modality: PSMA PET/CT | tracer: 18F | view: axial
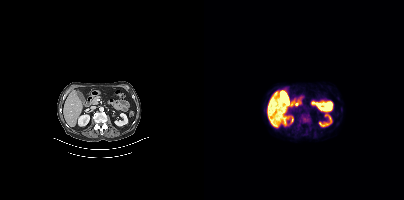
Coordinates are pixels of the whole 404×200 image, on the PET (right) panel. PSMA-avid tumor lesion bounding box (x1, y1, x2, y2): x1=300 y1=114 x2=309 y2=122.